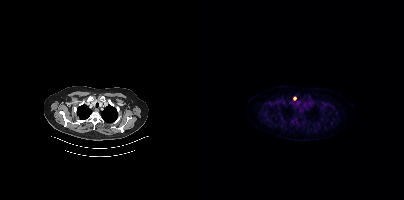
Coordinates are pixels of the whole 404×200 image, on the PET (right) panel. Small PSMA-avid focus (2 to 4 PET voxels across) near (center x, center y): (295, 98).